- Paired axial CT (left) and PSMA PET (right), 68Ga tracer
- slice position z = -1056 mm
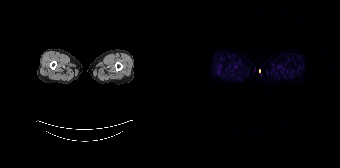
Findings: No tumor lesions annotated on this slice.